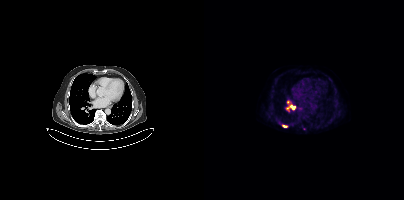
Paired axial CT (left) and PSMA PET (right), 18F tracer. Acquired on Siemens Biograph mCT Flow 20. Coordinates are pixels of the whole 404×200 image, on the PET (right) panel. Small PSMA-avid foci (2 to 4 PET voxels across) near (center x, center y): (293, 107); (284, 126); (304, 128).